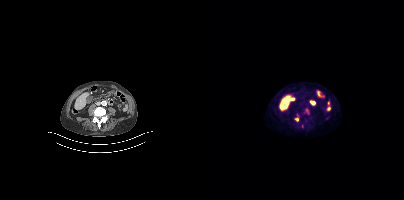
Technique: Paired axial CT (left) and PSMA PET (right), [18F]PSMA-1007 tracer. PET matrix 200×200, 4.1 mm in-plane voxel size.
Findings: Coordinates are pixels of the whole 404×200 image, on the PET (right) panel. PSMA-avid tumor lesion bounding box (x0, y0)-(x1, y1): (305, 108)-(309, 114). Small PSMA-avid foci (2 to 4 PET voxels across) near (center x, center y): (296, 119) | (297, 115).